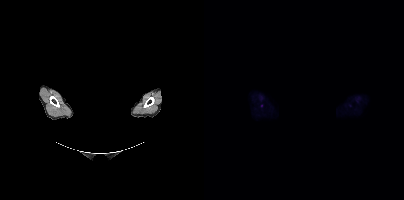
Two-panel axial: CT | PSMA PET, [18F]PSMA-1007 tracer. Slice position z = 221 mm. Privacy masking over the head, with the pixels inside a rectangle set to black. Coordinates are pixels of the whole 404×200 image, on the PET (right) panel. Small PSMA-avid focus (2 to 4 PET voxels across) near (center x, center y): (261, 105).